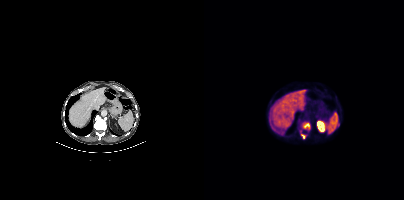
Coordinates are pixels of the whole 404×200 image, on the PET (right) panel. PSMA-avid tumor lesion bounding boxes (partial; 1 more focus not listed):
| # | x0 | y0 | x1 | y1 |
|---|---|---|---|---|
| 1 | 303 | 123 | 309 | 128 |
Small PSMA-avid foci (2 to 4 PET voxels across) near (center x, center y): (302, 135); (308, 129).
Two-panel axial: CT | PSMA PET, [18F]PSMA-1007 tracer. Acquired on Siemens Biograph mCT Flow 20.